Left: CT. Right: PSMA PET, same axial level, 18F tracer. PET matrix 200×200, 4.1 mm in-plane voxel size.
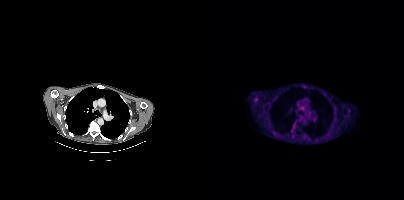
Coordinates are pixels of the whole 404×200 image, on the PET (right) panel. (showing 5 of 8 foci) PSMA-avid tumor lesion bounding box (x0,y0,x1,y1): [293,121,295,126]. Small PSMA-avid foci (2 to 4 PET voxels across) near (center x, center y): (256, 99), (348, 110), (305, 136), (300, 108).